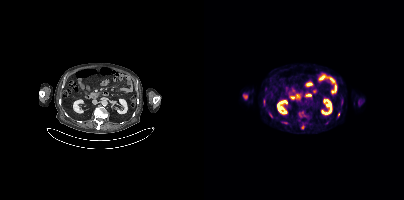
{"modality":"PSMA PET/CT","view":"axial","tracer":"18F","image_size":[404,200],"boxes_on":"pet_panel","coord_format":"x0,y0,x1,y1","lesion_bboxes":[[301,124,304,129],[263,99,265,105],[281,121,285,123],[341,100,342,104]],"small_foci_centers":[[270,114],[338,114]]}